modality: PSMA PET/CT | tracer: [18F]PSMA-1007 | view: axial
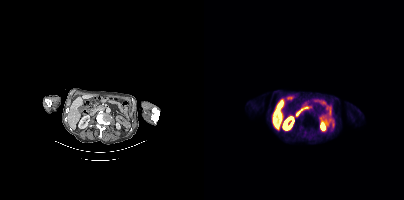
This slice has no annotated PSMA-avid lesion.